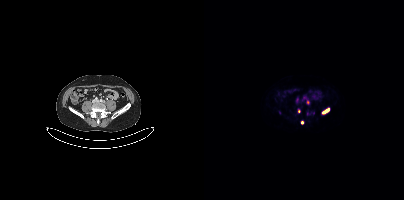
Coordinates are pixels of the whole 404×200 image, on the PET (right) panel. (showing 3 of 5 foci) PSMA-avid tumor lesion bounding boxes (x0,y0,x1,y1): [323,108,329,113]; [306,100,309,104]. Small PSMA-avid focus (2 to 4 PET voxels across) near (center x, center y): (299, 111).